- Two-panel axial: CT | PSMA PET, 68Ga tracer
- slice position z = -1044 mm
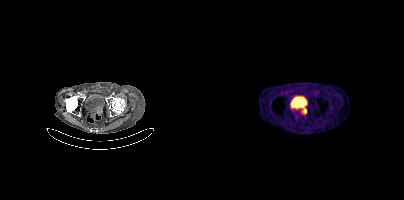
Findings: Coordinates are pixels of the whole 404×200 image, on the PET (right) panel. PSMA-avid tumor lesion bounding box (x0, y0)-(x1, y1): (301, 105)-(306, 114).